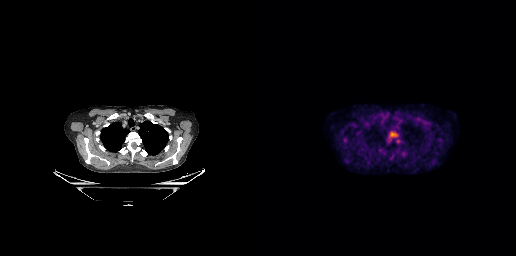
Coordinates are pixels of the whole 516×256 image, on the PET (right) panel. PSMA-avid tumor lesion bounding box (x1, y1, x2, y2): x1=388 y1=131 x2=398 y2=141. Small PSMA-avid foci (2 to 4 PET voxels across) near (center x, center y): (345, 140) | (398, 141).